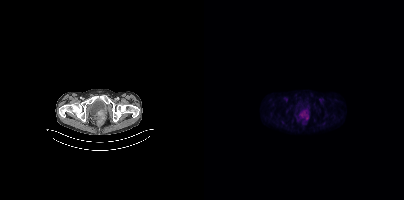
{"image_size":[404,200],"boxes_on":"pet_panel","coord_format":"x0,y0,x1,y1","lesion_bboxes":[[301,112,308,119]],"modality":"PSMA PET/CT","view":"axial","tracer":"[18F]PSMA-1007"}